Head region blanked for anonymization (face removed).
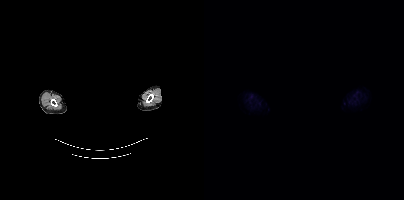
This slice has no annotated PSMA-avid lesion.